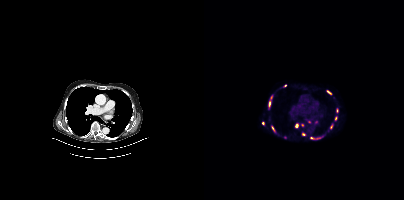
Coordinates are pixels of the whole 404×200 image, on the PET (right) panel. (showing 11 of 15 foci) PSMA-avid tumor lesion bounding boxes (x0,y0,x1,y1): [327,91,331,94]; [269,101,270,106]; [310,137,314,139]. Small PSMA-avid foci (2 to 4 PET voxels across) near (center x, center y): (296, 125); (331, 126); (302, 125); (303, 134); (285, 85); (262, 123); (272, 128); (335, 118).
modality: PSMA PET/CT | tracer: 68Ga | view: axial